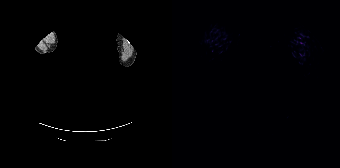
{"modality":"PSMA PET/CT","view":"axial","tracer":"18F-PSMA","image_size":[340,168],"boxes_on":"pet_panel","coord_format":"x0,y0,x1,y1","de-identification":"head region blanked (face removed)","psma_avid_lesions":false}